Left: CT. Right: PSMA PET, same axial level, 18F-PSMA tracer.
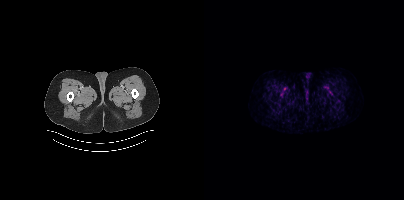
Negative for PSMA-avid disease on this slice.